Technique: Two-panel axial: CT | PSMA PET, 18F tracer. PET matrix 200×200, 4.1 mm in-plane voxel size.
Note: Face de-identified by blanking a block of the head.
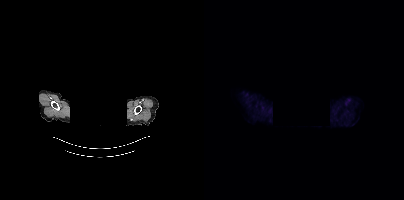
Findings: Negative for PSMA-avid disease on this slice.